Technique: Two-panel axial: CT | PSMA PET, 18F-PSMA tracer. slice position z = -1036 mm. PET matrix 200×200, 4.1 mm in-plane voxel size.
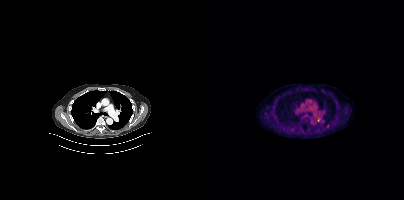
Findings: Coordinates are pixels of the whole 404×200 image, on the PET (right) panel. PSMA-avid tumor lesion bounding box (x1, y1, x2, y2): x1=326 y1=124 x2=329 y2=128. Small PSMA-avid focus (2 to 4 PET voxels across) near (center x, center y): (318, 119).